Technique: Two-panel axial: CT | PSMA PET, 68Ga tracer. acquired on Siemens Biograph mCT Flow 20. slice position z = -1598 mm.
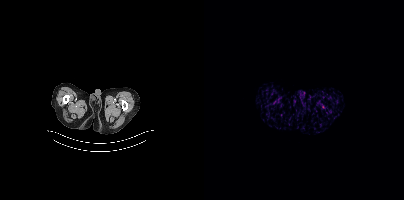
Findings: No PSMA-avid tumor lesions on this slice.